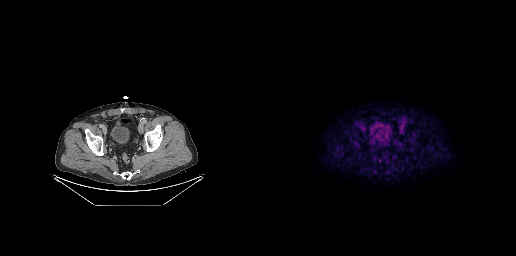
{"modality":"PSMA PET/CT","view":"axial","tracer":"18F-PSMA","image_size":[516,256],"boxes_on":"pet_panel","coord_format":"x0,y0,x1,y1","psma_avid_lesions":false}